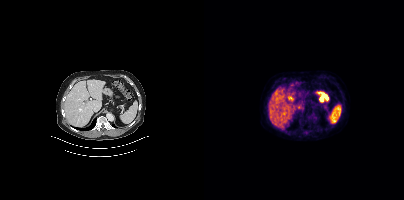
- Paired axial CT (left) and PSMA PET (right), 68Ga-PSMA tracer
- acquired on Siemens Biograph mCT Flow 20
- slice 224 of 403
- PET matrix 200×200, 4.1 mm in-plane voxel size
Findings: No tumor lesions annotated on this slice.